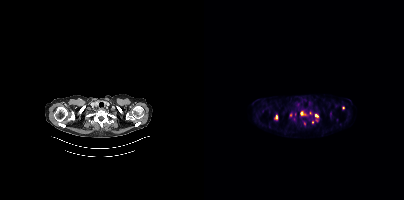
Coordinates are pixels of the whole 404×200 image, on the PET (right) panel. PSMA-avid tumor lesion bounding boxes (partial; 2 more foci not listed):
| # | x0 | y0 | x1 | y1 |
|---|---|---|---|---|
| 1 | 275 | 115 | 277 | 119 |
Small PSMA-avid foci (2 to 4 PET voxels across) near (center x, center y): (301, 112); (316, 115); (343, 107).
Paired axial CT (left) and PSMA PET (right), 18F-PSMA tracer.